- Paired axial CT (left) and PSMA PET (right), [68Ga]Ga-PSMA-11 tracer
- slice position z = -1076 mm
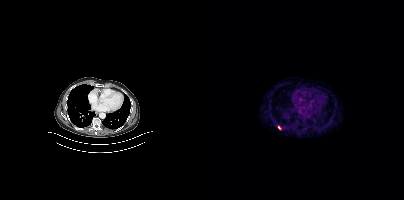
Findings: Coordinates are pixels of the whole 404×200 image, on the PET (right) panel. Small PSMA-avid focus (2 to 4 PET voxels across) near (center x, center y): (279, 127).